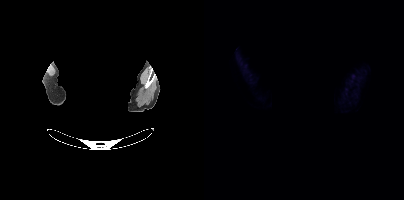
Negative for PSMA-avid disease on this slice.
redaction: privacy mask over head | modality: PSMA PET/CT | tracer: 18F | view: axial